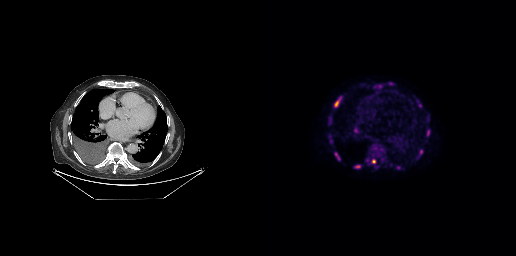
Left: CT. Right: PSMA PET, same axial level, 18F-PSMA tracer. Slice position z = -324 mm. PET matrix 256×256, 2.7 mm in-plane voxel size.
Coordinates are pixels of the whole 516×256 image, on the PET (right) panel. PSMA-avid tumor lesion bounding boxes (partial; 2 more foci not listed):
| # | x0 | y0 | x1 | y1 |
|---|---|---|---|---|
| 1 | 334 | 97 | 340 | 107 |
| 2 | 334 | 152 | 339 | 158 |
| 3 | 372 | 159 | 375 | 163 |
| 4 | 356 | 165 | 360 | 167 |
Small PSMA-avid foci (2 to 4 PET voxels across) near (center x, center y): (428, 132); (330, 116); (398, 167); (330, 141).